Left: CT. Right: PSMA PET, same axial level, 18F tracer. Slice 194 of 413. PET matrix 200×200, 4.1 mm in-plane voxel size.
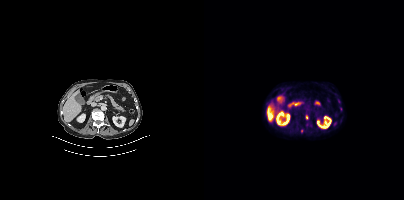
Only PSMA-avid lesion pieces thinner than 2 PET voxels on this slice (not listed).